- Paired axial CT (left) and PSMA PET (right), 68Ga-PSMA tracer
- acquired on GE Discovery 690
- PET matrix 256×256, 2.7 mm in-plane voxel size
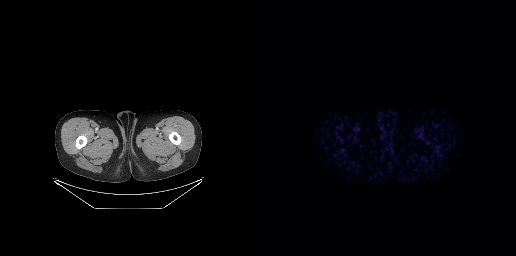
Findings: This slice has no annotated PSMA-avid lesion.